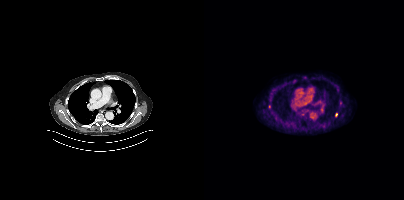
Technique: Paired axial CT (left) and PSMA PET (right), [18F]PSMA-1007 tracer. slice 298 of 429. PET matrix 200×200, 4.1 mm in-plane voxel size.
Findings: Coordinates are pixels of the whole 404×200 image, on the PET (right) panel. (showing 1 of 3 foci) PSMA-avid tumor lesion bounding box (x1, y1, x2, y2): x1=335 y1=113 x2=337 y2=117.